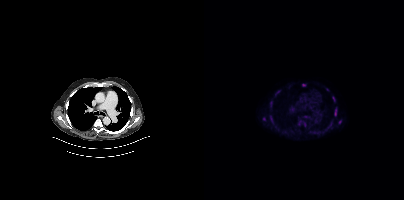
Coordinates are pixels of the whole 404×200 image, on the PET (right) panel. (showing 13 of 15 foci) PSMA-avid tumor lesion bounding boxes (x0,y0,x1,y1): [334,108,336,116], [270,116,273,122], [298,120,301,125], [303,121,306,126], [332,96,335,101], [290,107,294,111], [270,101,272,106], [275,91,279,94]. Small PSMA-avid foci (2 to 4 PET voxels across) near (center x, center y): (303, 85), (264, 118), (340, 122), (305, 116), (327, 89).